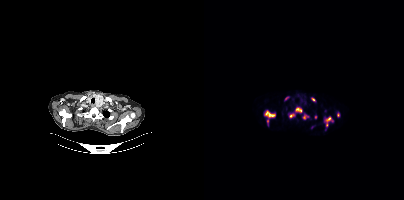
{"modality":"PSMA PET/CT","view":"axial","tracer":"[18F]PSMA-1007","image_size":[404,200],"boxes_on":"pet_panel","coord_format":"x0,y0,x1,y1","lesion_bboxes":[[264,110,275,125],[289,107,302,118],[325,117,333,126],[303,114,308,119]],"small_foci_centers":[[338,114],[286,98],[313,99],[315,117]]}